- Two-panel axial: CT | PSMA PET, 18F tracer
- slice 279 of 395
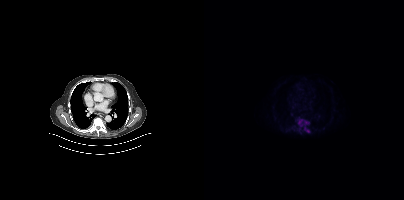
Findings: Coordinates are pixels of the whole 404×200 image, on the PET (right) panel. PSMA-avid tumor lesion bounding box (x0,y0,x1,y1): [296,119,310,133].